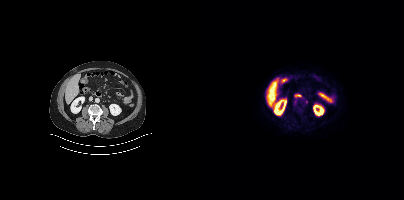
{"modality":"PSMA PET/CT","view":"axial","tracer":"18F","image_size":[404,200],"boxes_on":"pet_panel","coord_format":"x0,y0,x1,y1","psma_avid_lesions":false}